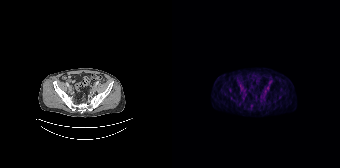
{"modality":"PSMA PET/CT","view":"axial","tracer":"18F","image_size":[340,168],"boxes_on":"pet_panel","coord_format":"x0,y0,x1,y1","partial":true,"lesion_bboxes":[[266,85,269,89]]}